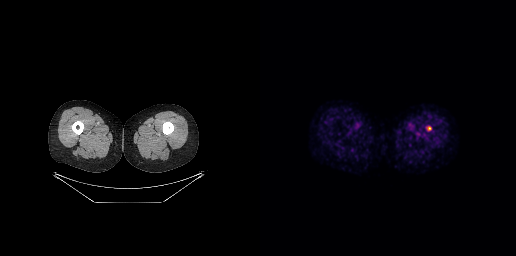
Only PSMA-avid lesion pieces thinner than 2 PET voxels on this slice (not listed).
modality: PSMA PET/CT | tracer: 68Ga | view: axial